Left: CT. Right: PSMA PET, same axial level, 18F tracer. Acquired on Siemens Biograph mCT Flow 20. PET matrix 200×200, 4.1 mm in-plane voxel size.
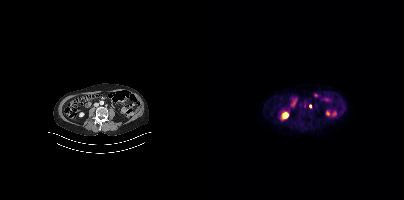
Coordinates are pixels of the whole 404×200 image, on the PET (right) panel. (showing 1 of 2 foci) Small PSMA-avid focus (2 to 4 PET voxels across) near (center x, center y): (310, 106).